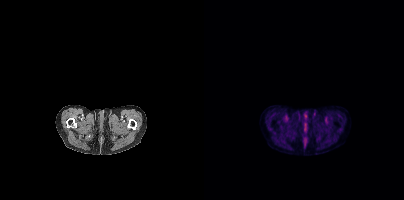
Findings: No PSMA-avid tumor lesions on this slice.
- Two-panel axial: CT | PSMA PET, [18F]PSMA-1007 tracer
- slice position z = -468 mm